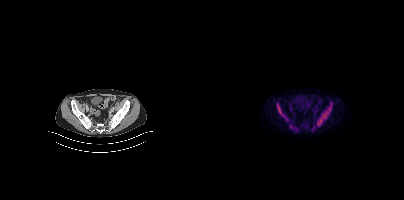
Technique: Paired axial CT (left) and PSMA PET (right), 18F tracer. slice 96 of 413. PET matrix 200×200, 4.1 mm in-plane voxel size.
Findings: Coordinates are pixels of the whole 404×200 image, on the PET (right) panel. (showing 4 of 5 foci) PSMA-avid tumor lesion bounding boxes (x0,y0,x1,y1): [317,111,328,125] [278,109,287,120]. Small PSMA-avid foci (2 to 4 PET voxels across) near (center x, center y): (329, 108) (290, 126).